Left: CT. Right: PSMA PET, same axial level, 68Ga-PSMA tracer. Acquired on Siemens Biograph 64-4R TruePoint. PET matrix 168×168, 4.1 mm in-plane voxel size.
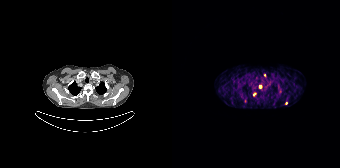
Coordinates are pixels of the whole 340×168 image, on the PET (right) panel. (showing 3 of 4 foci) Small PSMA-avid foci (2 to 4 PET voxels across) near (center x, center y): (264, 75); (260, 86); (254, 94).